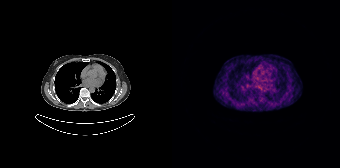
- Left: CT. Right: PSMA PET, same axial level, [68Ga]Ga-PSMA-11 tracer
- slice position z = -280 mm
Findings: This slice has no annotated PSMA-avid lesion.